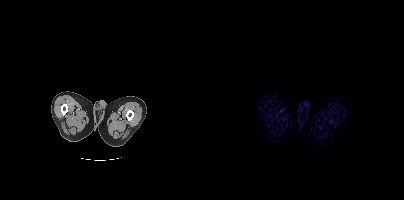
{"modality":"PSMA PET/CT","view":"axial","tracer":"18F-PSMA","image_size":[404,200],"boxes_on":"pet_panel","coord_format":"x0,y0,x1,y1","psma_avid_lesions":false}